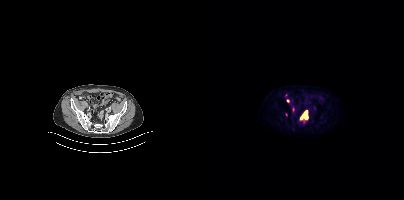
Two-panel axial: CT | PSMA PET, 18F-PSMA tracer. PET matrix 200×200, 4.1 mm in-plane voxel size.
Coordinates are pixels of the whole 404×200 image, on the PET (right) panel. PSMA-avid tumor lesion bounding boxes (partial; 3 more foci not listed):
| # | x0 | y0 | x1 | y1 |
|---|---|---|---|---|
| 1 | 300 | 110 | 308 | 120 |
Small PSMA-avid focus (2 to 4 PET voxels across) near (center x, center y): (287, 100).